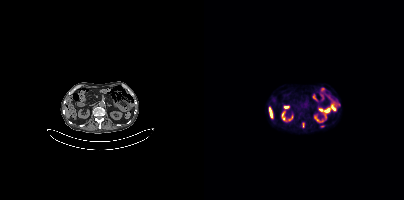
Coordinates are pixels of the whole 404×200 image, on the PET (right) panel. PSMA-avid tumor lesion bounding boxes (x0,y0,x1,y1): [302,122,304,127]; [320,125,324,127]. Small PSMA-avid focus (2 to 4 PET voxels across) near (center x, center y): (338, 103).